Two-panel axial: CT | PSMA PET, [18F]PSMA-1007 tracer. Acquired on Siemens Biograph mCT Flow 20. PET matrix 200×200, 4.1 mm in-plane voxel size.
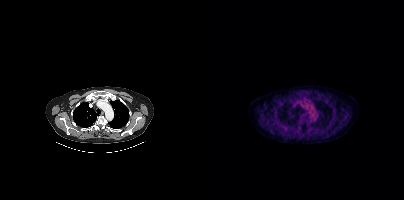
No tumor lesions annotated on this slice.